Technique: Two-panel axial: CT | PSMA PET, 18F-PSMA tracer. acquired on Siemens Biograph mCT Flow 20. PET matrix 200×200, 4.1 mm in-plane voxel size.
Note: Privacy masking over the head, with the pixels inside a rectangle set to black.
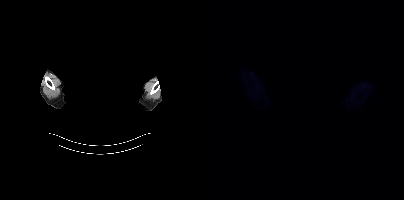
Findings: No PSMA-avid tumor lesions on this slice.